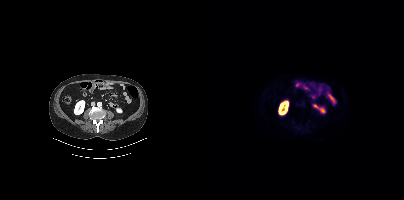
No PSMA-avid tumor lesions on this slice.